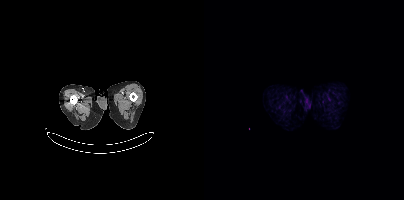
Findings: Negative for PSMA-avid disease on this slice.
- Left: CT. Right: PSMA PET, same axial level, [18F]PSMA-1007 tracer
- acquired on Siemens Biograph mCT Flow 20